Left: CT. Right: PSMA PET, same axial level, [18F]PSMA-1007 tracer. PET matrix 200×200, 4.1 mm in-plane voxel size.
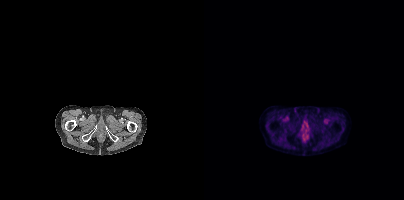
This slice has no annotated PSMA-avid lesion.